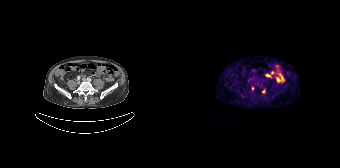
modality: PSMA PET/CT | tracer: 68Ga-PSMA | view: axial | PET matrix: 168×168
Coordinates are pixels of the whole 340×168 image, on the PET (right) panel. PSMA-avid tumor lesion bounding box (x0, y0)-(x1, y1): (262, 89)-(265, 93). Small PSMA-avid focus (2 to 4 PET voxels across) near (center x, center y): (252, 88).